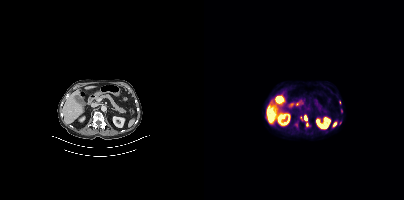
Coordinates are pixels of the whole 404×200 image, on the PET (right) panel. (showing 5 of 6 foci) PSMA-avid tumor lesion bounding boxes (x1, y1, x2, y2): x1=304 y1=115 x2=308 y2=126 | x1=300 y1=116 x2=302 y2=120. Small PSMA-avid foci (2 to 4 PET voxels across) near (center x, center y): (341, 110) | (340, 123) | (296, 125).